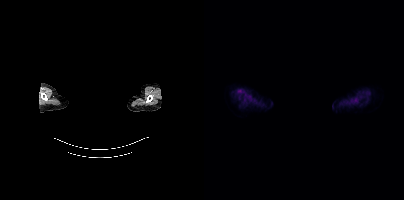
An anonymization step blacked out a rectangle over the head in this scan. Two-panel axial: CT | PSMA PET, 18F tracer. Slice position z = 566 mm. No PSMA-avid tumor lesions on this slice.